Two-panel axial: CT | PSMA PET, 18F-PSMA tracer. Acquired on GE Discovery 690. Slice 163 of 263. PET matrix 256×256, 2.7 mm in-plane voxel size.
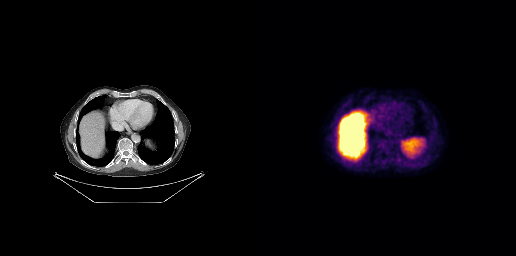
This slice has no annotated PSMA-avid lesion.